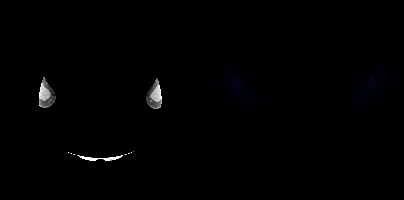
modality: PSMA PET/CT | tracer: 18F-PSMA | view: axial | PET matrix: 200×200 | deidentification: face masked with black rectangle
This slice has no annotated PSMA-avid lesion.